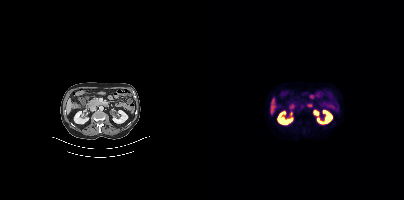
{"modality":"PSMA PET/CT","view":"axial","tracer":"18F-PSMA","image_size":[404,200],"boxes_on":"pet_panel","coord_format":"x0,y0,x1,y1","psma_avid_lesions":false}